- Paired axial CT (left) and PSMA PET (right), 68Ga-PSMA tracer
- acquired on Siemens Biograph mCT Flow 20
- slice position z = -905 mm
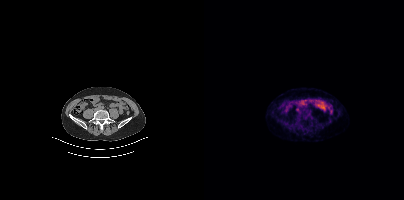
Findings: Negative for PSMA-avid disease on this slice.